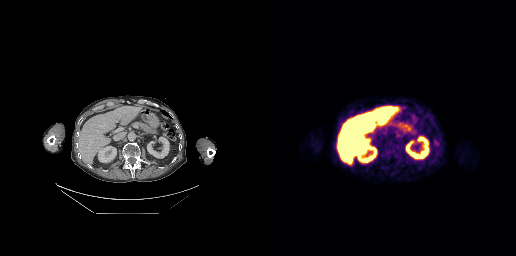
No tumor lesions annotated on this slice. Left: CT. Right: PSMA PET, same axial level, 18F-PSMA tracer. PET matrix 256×256, 2.7 mm in-plane voxel size.